modality: PSMA PET/CT | tracer: 18F-PSMA | view: axial
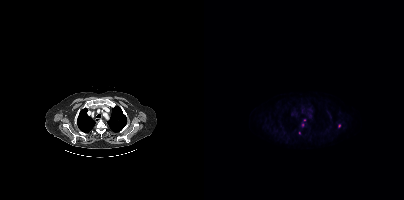
Only PSMA-avid lesion pieces thinner than 2 PET voxels on this slice (not listed).